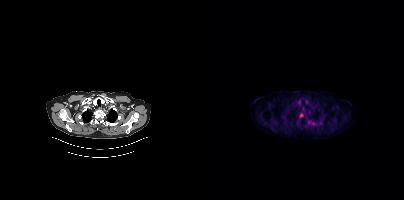
- Two-panel axial: CT | PSMA PET, 18F-PSMA tracer
- acquired on Siemens Biograph mCT Flow 20
- slice 339 of 409
- PET matrix 200×200, 4.1 mm in-plane voxel size
Findings: Coordinates are pixels of the whole 404×200 image, on the PET (right) panel. PSMA-avid tumor lesion bounding boxes (x1, y1, x2, y2): x1=313 y1=122 x2=317 y2=125 / x1=299 y1=113 x2=303 y2=117.